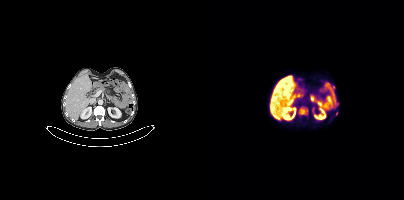
{"modality":"PSMA PET/CT","view":"axial","tracer":"18F","image_size":[404,200],"boxes_on":"pet_panel","coord_format":"x0,y0,x1,y1","lesion_bboxes":[[300,109,307,114]]}